modality: PSMA PET/CT | tracer: 18F-PSMA | view: axial | PET matrix: 200×200
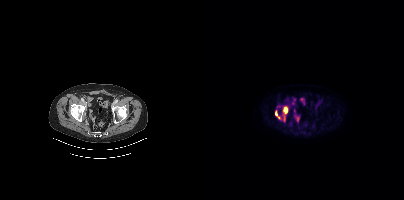
Coordinates are pixels of the whole 404×200 image, on the PET (right) panel. PSMA-avid tumor lesion bounding boxes (x0, y0)-(x1, y1): (283, 107)-(287, 113); (275, 112)-(279, 118).